Technique: Paired axial CT (left) and PSMA PET (right), 68Ga tracer.
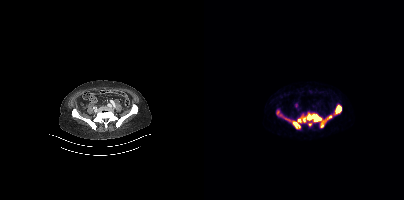
Findings: Coordinates are pixels of the whole 404×200 image, on the PET (right) panel. PSMA-avid tumor lesion bounding boxes (x0,y0,x1,y1): [283,113,321,128] [320,115,332,127] [334,104,341,114] [277,109,281,117]. Small PSMA-avid focus (2 to 4 PET voxels across) near (center x, center y): (309, 124).